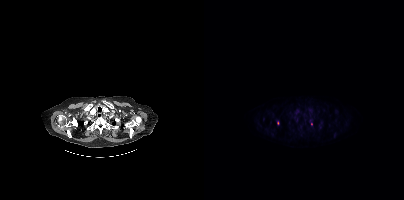
Coordinates are pixels of the whole 404×200 image, on the PET (right) panel. PSMA-avid tumor lesion bounding box (x0, y0)-(x1, y1): (310, 120)-(312, 125). Small PSMA-avid focus (2 to 4 PET voxels across) near (center x, center y): (277, 123).